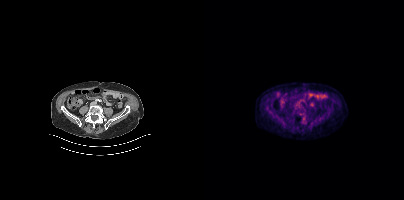
No PSMA-avid tumor lesions on this slice. Two-panel axial: CT | PSMA PET, 18F-PSMA tracer. PET matrix 200×200, 4.1 mm in-plane voxel size.